modality: PSMA PET/CT | tracer: 18F | view: axial | PET matrix: 200×200
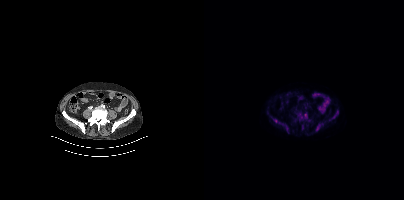
Coordinates are pixels of the whole 404×200 image, on the PET (right) panel. (showing 6 of 8 foci) PSMA-avid tumor lesion bounding boxes (x0,y0,x1,y1): [273,119,288,133], [316,123,323,131], [332,112,338,118], [304,113,307,118], [299,113,302,119]. Small PSMA-avid focus (2 to 4 PET voxels across) near (center x, center y): (302, 127).